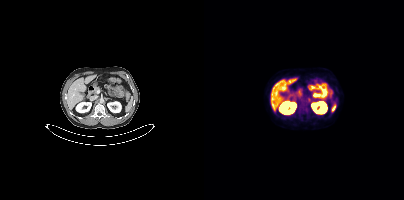
Findings: Negative for PSMA-avid disease on this slice.
Technique: Two-panel axial: CT | PSMA PET, 18F-PSMA tracer. slice position z = -1394 mm. PET matrix 200×200, 4.1 mm in-plane voxel size.